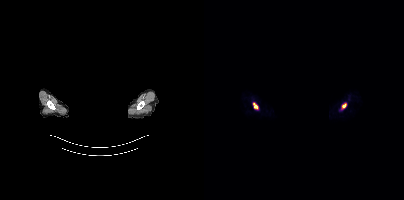
Coordinates are pixels of the whole 404×200 image, on the PET (right) panel. PSMA-avid tumor lesion bounding boxes:
| # | x0 | y0 | x1 | y1 |
|---|---|---|---|---|
| 1 | 253 | 103 | 258 | 109 |
| 2 | 342 | 103 | 346 | 108 |
Paired axial CT (left) and PSMA PET (right), 68Ga-PSMA tracer. PET matrix 200×200, 4.1 mm in-plane voxel size. Face de-identified by blanking a block of the head.